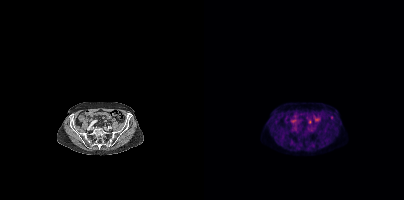
Left: CT. Right: PSMA PET, same axial level, [18F]PSMA-1007 tracer. Slice 115 of 389. Coordinates are pixels of the whole 404×200 image, on the PET (right) panel. Small PSMA-avid focus (2 to 4 PET voxels across) near (center x, center y): (331, 117).